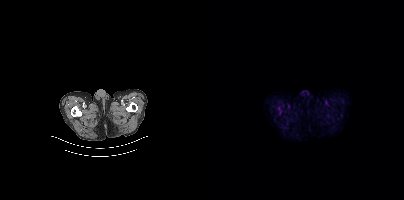
{"modality":"PSMA PET/CT","view":"axial","tracer":"[18F]PSMA-1007","image_size":[404,200],"boxes_on":"pet_panel","coord_format":"x0,y0,x1,y1","partial":true,"lesion_bboxes":[],"small_foci_centers":[[280,112]]}